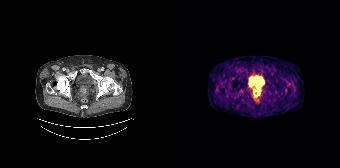
{"modality":"PSMA PET/CT","view":"axial","tracer":"68Ga","image_size":[340,168],"boxes_on":"pet_panel","coord_format":"x0,y0,x1,y1","lesion_bboxes":[[253,91,260,96]]}